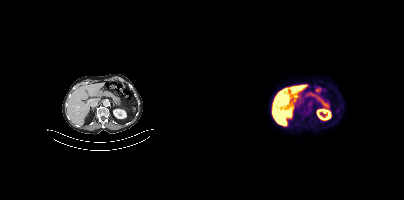
{"modality":"PSMA PET/CT","view":"axial","tracer":"18F-PSMA","image_size":[404,200],"boxes_on":"pet_panel","coord_format":"x0,y0,x1,y1","psma_avid_lesions":false}